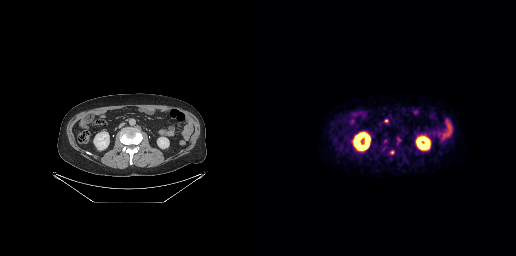
{"modality":"PSMA PET/CT","view":"axial","tracer":"18F-PSMA","image_size":[516,256],"boxes_on":"pet_panel","coord_format":"x0,y0,x1,y1","partial":true,"lesion_bboxes":[[384,119,388,122]],"small_foci_centers":[[391,152]]}